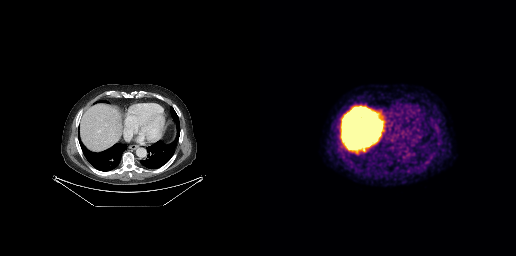
Coordinates are pixels of the whole 516×256 image, on the PET (right) panel. Small PSMA-avid focus (2 to 4 PET voxels across) near (center x, center y): (408, 171).